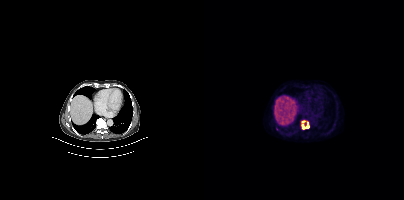
Technique: Left: CT. Right: PSMA PET, same axial level, 18F tracer. acquired on Siemens Biograph mCT Flow 20.
Findings: Coordinates are pixels of the whole 404×200 image, on the PET (right) panel. PSMA-avid tumor lesion bounding box (x1, y1, x2, y2): x1=301 y1=120 x2=309 y2=129.